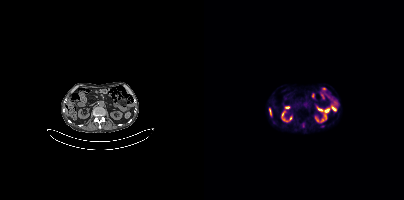
{"image_size":[404,200],"boxes_on":"pet_panel","coord_format":"x0,y0,x1,y1","partial":true,"lesion_bboxes":[],"modality":"PSMA PET/CT","view":"axial","tracer":"[18F]PSMA-1007"}